- Paired axial CT (left) and PSMA PET (right), [68Ga]Ga-PSMA-11 tracer
- slice 42 of 263
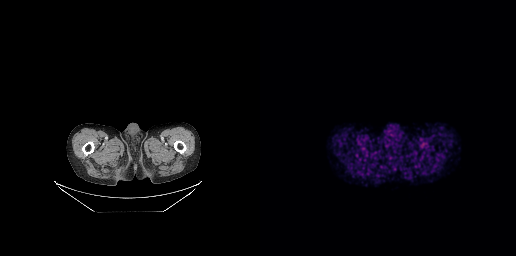
Findings: Negative for PSMA-avid disease on this slice.